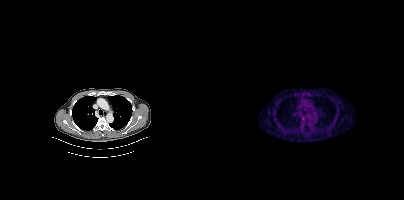
No PSMA-avid tumor lesions on this slice.